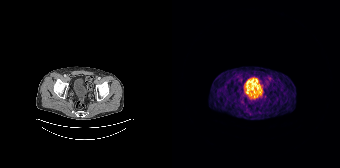
{"modality":"PSMA PET/CT","view":"axial","tracer":"[68Ga]Ga-PSMA-11","image_size":[340,168],"boxes_on":"pet_panel","coord_format":"x0,y0,x1,y1","psma_avid_lesions":false}